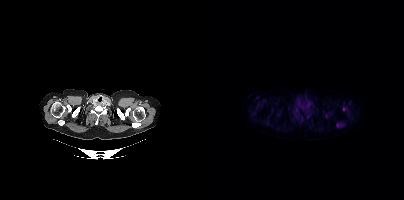
Coordinates are pixels of the whole 404×200 image, on the PET (right) panel. PSMA-avid tumor lesion bounding boxes (x0,y0,x1,y1): [336,122,344,128]; [301,105,305,109]; [300,118,304,122]. Small PSMA-avid focus (2 to 4 PET voxels across) near (center x, center y): (345, 109).